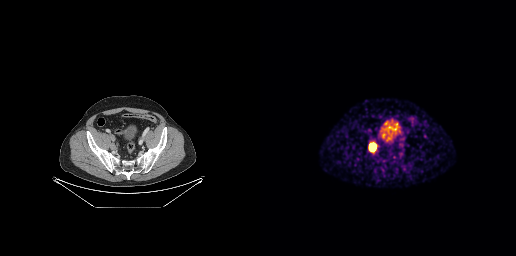
{"modality":"PSMA PET/CT","view":"axial","tracer":"68Ga-PSMA","image_size":[516,256],"boxes_on":"pet_panel","coord_format":"x0,y0,x1,y1","lesion_bboxes":[[368,142,377,152]]}